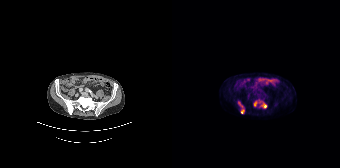
Left: CT. Right: PSMA PET, same axial level, [18F]PSMA-1007 tracer. PET matrix 168×168, 4.1 mm in-plane voxel size.
Coordinates are pixels of the whole 340×168 image, on the PET (right) panel. PSMA-avid tumor lesion bounding boxes:
| # | x0 | y0 | x1 | y1 |
|---|---|---|---|---|
| 1 | 238 | 101 | 244 | 113 |
| 2 | 261 | 103 | 266 | 108 |
| 3 | 254 | 101 | 256 | 106 |